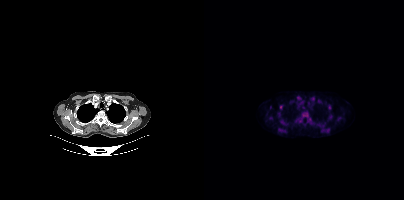
Coordinates are pixels of the whole 404×200 image, on the PET (right) panel. (showing 1 of 6 foci) PSMA-avid tumor lesion bounding box (x1, y1, x2, y2): x1=280 y1=105 x2=282 y2=109.